Left: CT. Right: PSMA PET, same axial level, [18F]PSMA-1007 tracer. Acquired on GE Discovery 690. Slice position z = -642 mm. PET matrix 256×256, 2.7 mm in-plane voxel size.
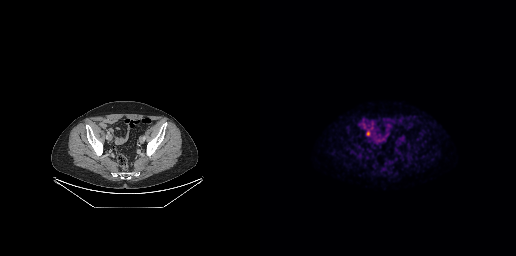
Coordinates are pixels of the whole 516×256 image, on the PET (right) panel. PSMA-avid tumor lesion bounding boxes:
| # | x0 | y0 | x1 | y1 |
|---|---|---|---|---|
| 1 | 366 | 130 | 370 | 135 |